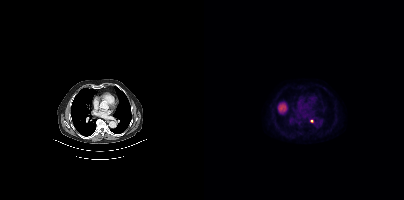
- Two-panel axial: CT | PSMA PET, 18F-PSMA tracer
- acquired on Siemens Biograph mCT Flow 20
- slice 252 of 383
- PET matrix 200×200, 4.1 mm in-plane voxel size
Findings: Coordinates are pixels of the whole 404×200 image, on the PET (right) panel. Small PSMA-avid focus (2 to 4 PET voxels across) near (center x, center y): (311, 121).